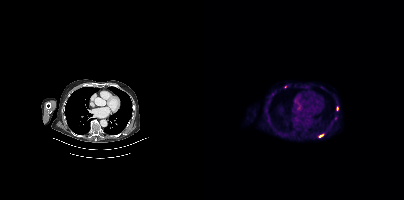
Coordinates are pixels of the whole 404×200 image, on the PET (right) panel. (showing 4 of 5 foci) PSMA-avid tumor lesion bounding boxes (x0,y0,x1,y1): [319,134,323,137], [336,106,338,110]. Small PSMA-avid foci (2 to 4 PET voxels across) near (center x, center y): (272, 94), (285, 86).